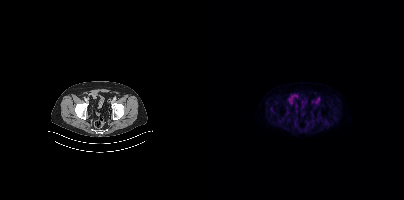
Coordinates are pixels of the whole 404×200 image, on the PET (right) panel. PSMA-avid tumor lesion bounding boxes:
| # | x0 | y0 | x1 | y1 |
|---|---|---|---|---|
| 1 | 288 | 97 | 292 | 101 |
Left: CT. Right: PSMA PET, same axial level, 18F tracer. PET matrix 200×200, 4.1 mm in-plane voxel size.